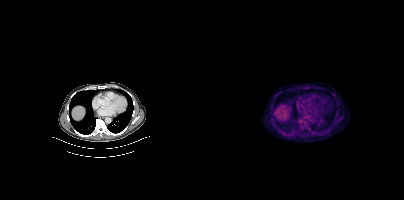
{"image_size":[404,200],"boxes_on":"pet_panel","coord_format":"x0,y0,x1,y1","lesion_bboxes":[[300,119,304,122]],"modality":"PSMA PET/CT","view":"axial","tracer":"18F"}